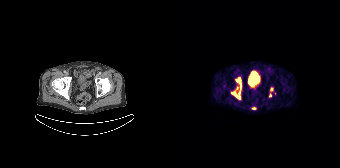
Technique: Left: CT. Right: PSMA PET, same axial level, 68Ga-PSMA tracer. slice 51 of 195.
Findings: Coordinates are pixels of the whole 340×168 image, on the PET (right) panel. (showing 5 of 7 foci) PSMA-avid tumor lesion bounding boxes (x0,y0,x1,y1): [231,91,240,99], [236,77,241,89]. Small PSMA-avid foci (2 to 4 PET voxels across) near (center x, center y): (253, 108), (272, 89), (270, 95).